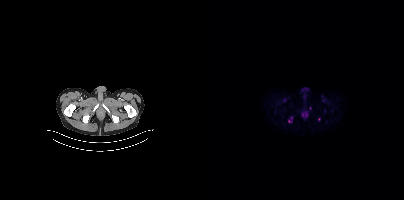
{"modality":"PSMA PET/CT","view":"axial","tracer":"18F","image_size":[404,200],"boxes_on":"pet_panel","coord_format":"x0,y0,x1,y1","partial":true,"lesion_bboxes":[]}